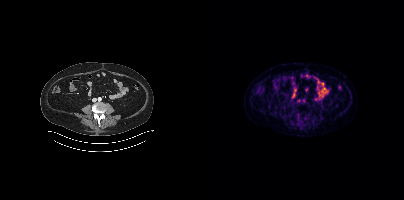
No tumor lesions annotated on this slice.